Technique: Left: CT. Right: PSMA PET, same axial level, 18F-PSMA tracer. PET matrix 200×200, 4.1 mm in-plane voxel size.
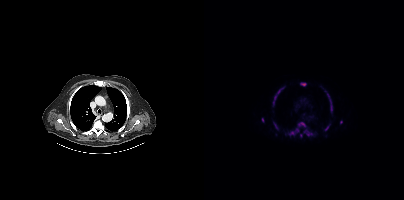
Findings: Coordinates are pixels of the whole 404×200 image, on the PET (right) panel. (showing 10 of 11 foci) PSMA-avid tumor lesion bounding boxes (x1, y1, x2, y2): x1=289 y1=122 x2=305 y2=135 / x1=273 y1=88 x2=283 y2=105 / x1=327 y1=93 x2=332 y2=111 / x1=300 y1=83 x2=306 y2=86 / x1=273 y1=122 x2=278 y2=129 / x1=325 y1=126 x2=328 y2=130 / x1=262 y1=118 x2=264 y2=122 / x1=303 y1=130 x2=306 y2=134. Small PSMA-avid foci (2 to 4 PET voxels across) near (center x, center y): (301, 135) / (341, 122).